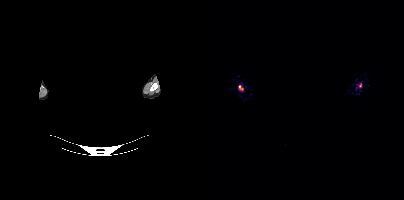
{"image_size":[404,200],"boxes_on":"pet_panel","coord_format":"x0,y0,x1,y1","lesion_bboxes":[[239,85,243,90],[358,83,361,87]],"de-identification":"rectangular block over head set to black","modality":"PSMA PET/CT","view":"axial","tracer":"[68Ga]Ga-PSMA-11"}